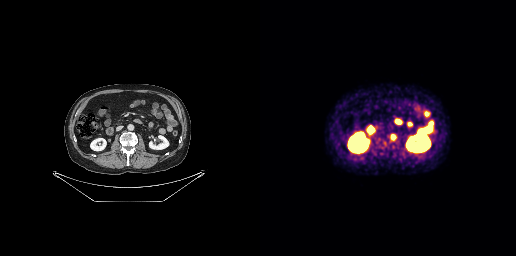
Two-panel axial: CT | PSMA PET, 68Ga tracer. Coordinates are pixels of the whole 516×256 image, on the PET (right) panel. PSMA-avid tumor lesion bounding box (x0,y0,x1,y1): [391,135,395,138].